modality: PSMA PET/CT | tracer: 18F-PSMA | view: axial | PET matrix: 200×200 | de-identification: privacy mask over head
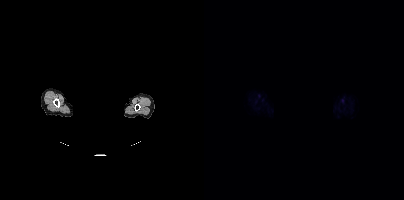
No PSMA-avid tumor lesions on this slice.